- Paired axial CT (left) and PSMA PET (right), 18F-PSMA tracer
- slice 355 of 431
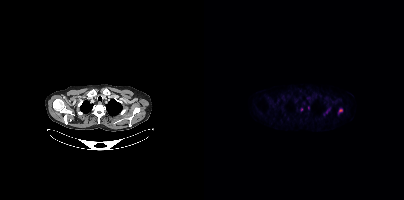
Findings: Coordinates are pixels of the whole 404×200 image, on the PET (right) panel. PSMA-avid tumor lesion bounding boxes (x0,y0,x1,y1): [338,108,342,113]; [323,111,327,115]. Small PSMA-avid foci (2 to 4 PET voxels across) near (center x, center y): (301, 109); (308, 107).